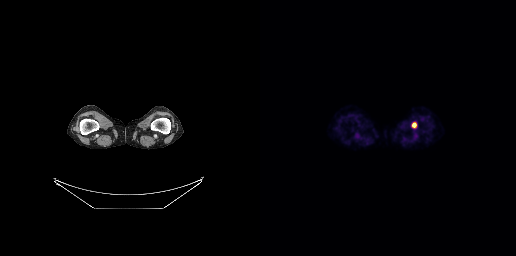
{"image_size":[516,256],"boxes_on":"pet_panel","coord_format":"x0,y0,x1,y1","lesion_bboxes":[[412,123,415,127]],"modality":"PSMA PET/CT","view":"axial","tracer":"18F"}